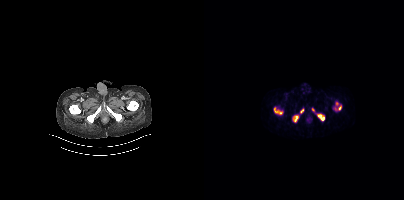
Negative for PSMA-avid disease on this slice.